A rectangular block over the head has been blanked out for de-identification.
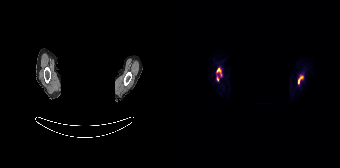
Coordinates are pixels of the whole 340×168 image, on the PET (right) panel. PSMA-avid tumor lesion bounding boxes (x1, y1, x2, y2): x1=298 y1=75 x2=303 y2=84 | x1=216 y1=68 x2=221 y2=76 | x1=217 y1=76 x2=218 y2=81.